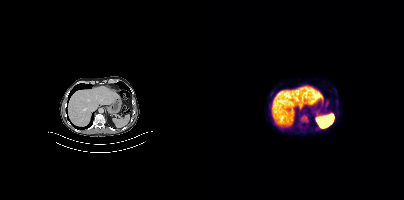
Coordinates are pixels of the whole 404×200 image, on the PET (right) panel. PSMA-avid tumor lesion bounding box (x0, y0)-(x1, y1): (300, 115)-(307, 122).